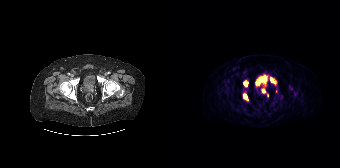
Paired axial CT (left) and PSMA PET (right), [68Ga]Ga-PSMA-11 tracer. Acquired on Siemens Biograph 64-4R TruePoint. Coordinates are pixels of the whole 340×168 image, on the PET (right) panel. PSMA-avid tumor lesion bounding boxes (x1, y1, x2, y2): x1=243 y1=92 x2=248 y2=101 / x1=243 y1=80 x2=248 y2=87 / x1=270 y1=77 x2=275 y2=83. Small PSMA-avid focus (2 to 4 PET voxels across) near (center x, center y): (263, 90).